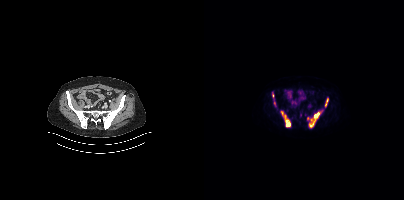
Coordinates are pixels of the whole 404×200 image, on the PET (right) panel. PSMA-avid tumor lesion bounding boxes (partial; 1 more focus not listed):
| # | x0 | y0 | x1 | y1 |
|---|---|---|---|---|
| 1 | 281 | 111 | 290 | 127 |
| 2 | 309 | 113 | 318 | 127 |
| 3 | 325 | 99 | 328 | 106 |
| 4 | 272 | 93 | 274 | 97 |
Small PSMA-avid focus (2 to 4 PET voxels across) near (center x, center y): (274, 103).
Paired axial CT (left) and PSMA PET (right), [18F]PSMA-1007 tracer. PET matrix 200×200, 4.1 mm in-plane voxel size.